Paired axial CT (left) and PSMA PET (right), 68Ga tracer. Acquired on GE Discovery 690. PET matrix 256×256, 2.7 mm in-plane voxel size.
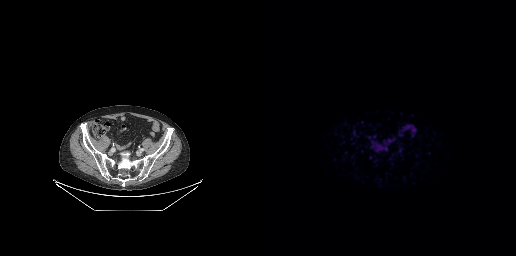
No tumor lesions annotated on this slice.